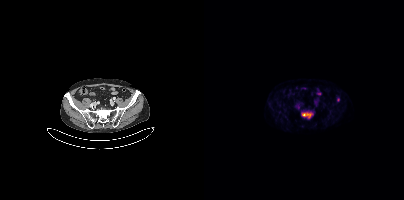
Left: CT. Right: PSMA PET, same axial level, 18F tracer. Acquired on Siemens Biograph mCT Flow 20. Slice 108 of 429. Coordinates are pixels of the whole 404×200 image, on the PET (right) panel. PSMA-avid tumor lesion bounding box (x0, y0)-(x1, y1): (301, 112)-(313, 118). Small PSMA-avid focus (2 to 4 PET voxels across) near (center x, center y): (338, 99).